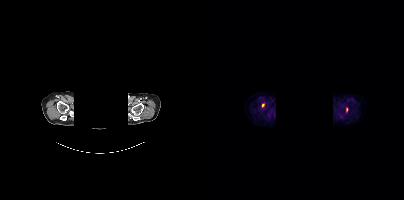
modality: PSMA PET/CT | tracer: 18F-PSMA | view: axial | PET matrix: 200×200 | deidentification: head region blacked out before release
Coordinates are pixels of the whole 404×200 image, on the PET (right) panel. Small PSMA-avid foci (2 to 4 PET voxels across) near (center x, center y): (346, 109); (263, 105).